Left: CT. Right: PSMA PET, same axial level, [18F]PSMA-1007 tracer. PET matrix 200×200, 4.1 mm in-plane voxel size.
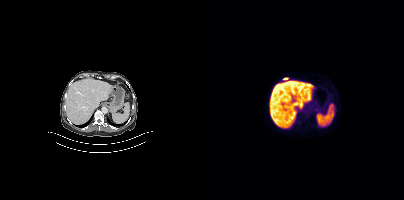
Coordinates are pixels of the whole 404×200 image, on the PET (right) panel. PSMA-avid tumor lesion bounding boxes:
| # | x0 | y0 | x1 | y1 |
|---|---|---|---|---|
| 1 | 283 | 78 | 288 | 79 |